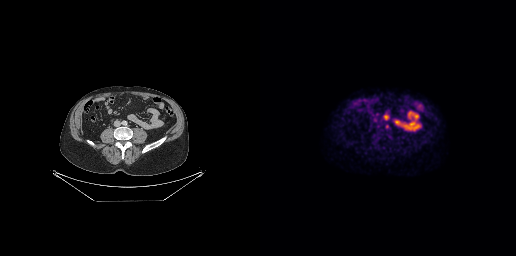
{"image_size":[516,256],"boxes_on":"pet_panel","coord_format":"x0,y0,x1,y1","lesion_bboxes":[[385,124,388,128]],"modality":"PSMA PET/CT","view":"axial","tracer":"18F-PSMA"}